Technique: Left: CT. Right: PSMA PET, same axial level, [18F]PSMA-1007 tracer.
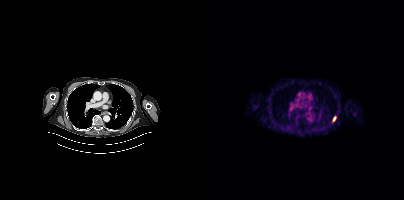
Findings: Coordinates are pixels of the whole 404×200 image, on the PET (right) panel. Small PSMA-avid focus (2 to 4 PET voxels across) near (center x, center y): (334, 118).